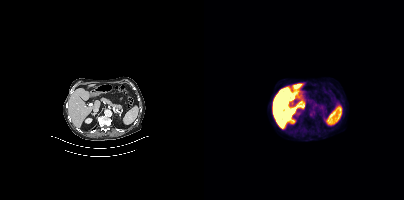
- Left: CT. Right: PSMA PET, same axial level, 18F tracer
- acquired on Siemens Biograph mCT Flow 20
- PET matrix 200×200, 4.1 mm in-plane voxel size
Findings: No tumor lesions annotated on this slice.